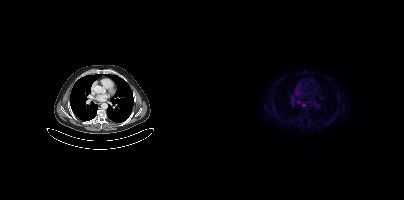
{"image_size":[404,200],"boxes_on":"pet_panel","coord_format":"x0,y0,x1,y1","lesion_bboxes":[[297,101,305,106]],"modality":"PSMA PET/CT","view":"axial","tracer":"18F"}